Left: CT. Right: PSMA PET, same axial level, 18F-PSMA tracer.
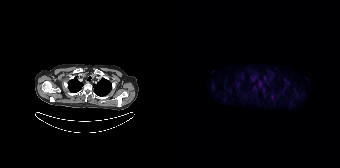
Coordinates are pixels of the whole 340×168 image, on the PET (right) panel. PSMA-avid tumor lesion bounding boxes:
| # | x0 | y0 | x1 | y1 |
|---|---|---|---|---|
| 1 | 258 | 82 | 261 | 88 |